Left: CT. Right: PSMA PET, same axial level, 18F-PSMA tracer. Slice position z = -596 mm. PET matrix 200×200, 4.1 mm in-plane voxel size.
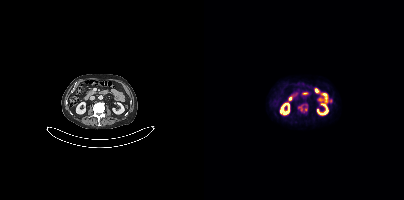
Coordinates are pixels of the whole 404×200 image, on the PET (right) panel. PSMA-avid tumor lesion bounding box (x1, y1, x2, y2): x1=298 y1=104 x2=307 y2=112.